- Two-panel axial: CT | PSMA PET, [18F]PSMA-1007 tracer
- acquired on GE Discovery 690
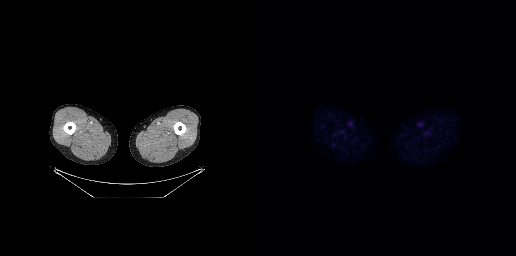
Findings: This slice has no annotated PSMA-avid lesion.